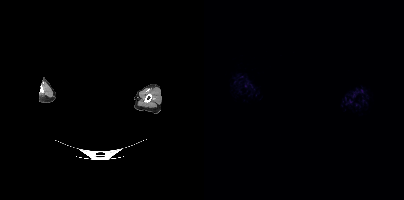
Head region blanked for anonymization (face removed). Left: CT. Right: PSMA PET, same axial level, 18F tracer. PET matrix 200×200, 4.1 mm in-plane voxel size. Negative for PSMA-avid disease on this slice.